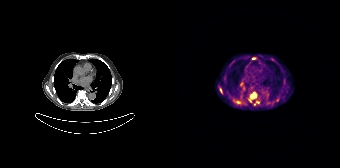
Coordinates are pixels of the whole 340×168 image, on the PET (right) panel. (showing 8 of 14 foci) PSMA-avid tumor lesion bounding boxes (x1, y1, x2, y2): x1=250 y1=92 x2=256 y2=98; x1=233 y1=99 x2=240 y2=104; x1=220 y1=88 x2=222 y2=93. Small PSMA-avid foci (2 to 4 PET voxels across) near (center x, center y): (253, 58); (249, 101); (272, 59); (243, 88); (254, 104).